Paired axial CT (left) and PSMA PET (right), 68Ga tracer. Acquired on Siemens Biograph mCT Flow 20.
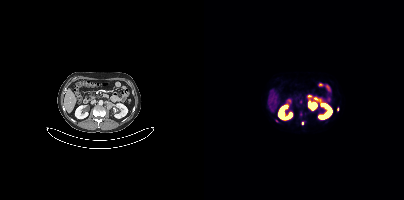
Coordinates are pixels of the whole 404×200 image, on the PET (right) panel. Small PSMA-avid foci (2 to 4 PET voxels across) near (center x, center y): (301, 101), (276, 121), (302, 123), (337, 109), (300, 114).